- Paired axial CT (left) and PSMA PET (right), 18F-PSMA tracer
- acquired on Siemens Biograph mCT Flow 20
- PET matrix 200×200, 4.1 mm in-plane voxel size
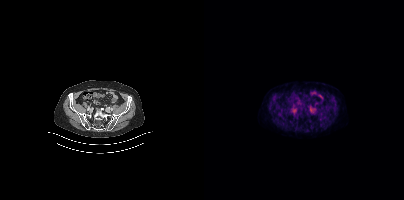
Findings: No PSMA-avid tumor lesions on this slice.